De-identified by setting a box covering the face to black before release.
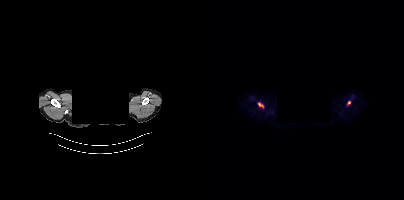
Coordinates are pixels of the whole 404×200 image, on the PET (right) panel. PSMA-avid tumor lesion bounding box (x0, y0)-(x1, y1): (258, 103)-(263, 107). Small PSMA-avid focus (2 to 4 PET voxels across) near (center x, center y): (349, 102).